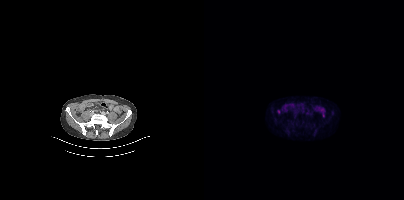
- Two-panel axial: CT | PSMA PET, 18F tracer
- acquired on Siemens Biograph mCT Flow 20
- PET matrix 200×200, 4.1 mm in-plane voxel size
Findings: Coordinates are pixels of the whole 404×200 image, on the PET (right) panel. Small PSMA-avid focus (2 to 4 PET voxels across) near (center x, center y): (278, 111).